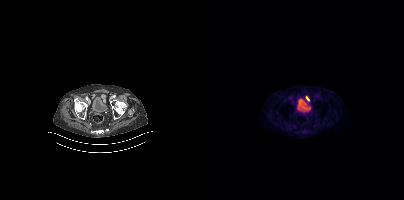
{"modality":"PSMA PET/CT","view":"axial","tracer":"18F-PSMA","image_size":[404,200],"boxes_on":"pet_panel","coord_format":"x0,y0,x1,y1","psma_avid_lesions":false}